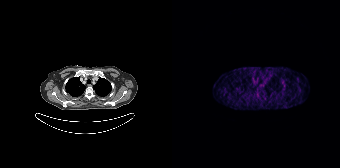
Findings: No PSMA-avid tumor lesions on this slice.
Technique: Left: CT. Right: PSMA PET, same axial level, 68Ga-PSMA tracer. acquired on Siemens Biograph 64-4R TruePoint. PET matrix 168×168, 4.1 mm in-plane voxel size.